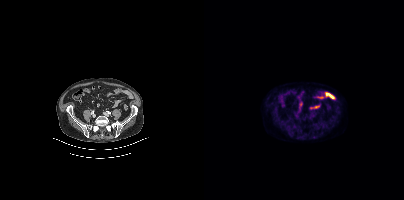
Findings: No PSMA-avid tumor lesions on this slice.
Technique: Two-panel axial: CT | PSMA PET, 18F tracer. acquired on Siemens Biograph mCT Flow 20. PET matrix 200×200, 4.1 mm in-plane voxel size.